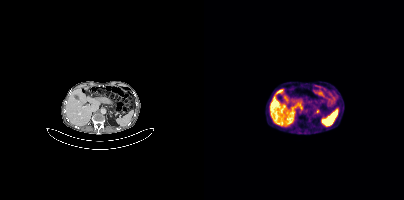
Coordinates are pixels of the whole 404×200 image, on the PET (right) panel. Small PSMA-avid focus (2 to 4 PET voxels across) near (center x, center y): (317, 111).